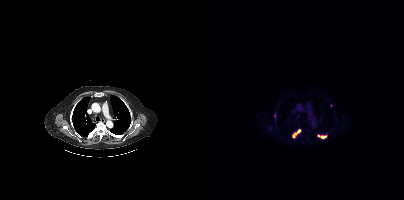
{"modality":"PSMA PET/CT","view":"axial","tracer":"18F","image_size":[404,200],"boxes_on":"pet_panel","coord_format":"x0,y0,x1,y1","lesion_bboxes":[[317,135,327,138],[292,129,300,137]]}